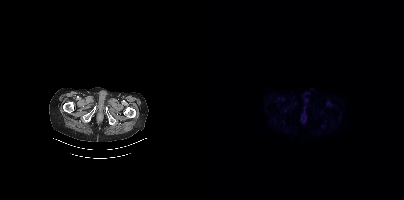
Negative for PSMA-avid disease on this slice.
modality: PSMA PET/CT | tracer: 18F | view: axial